Technique: Two-panel axial: CT | PSMA PET, [18F]PSMA-1007 tracer. PET matrix 200×200, 4.1 mm in-plane voxel size.
Note: An anonymization step blacked out a rectangle over the head in this scan.
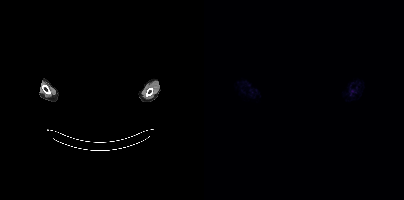
Findings: This slice has no annotated PSMA-avid lesion.